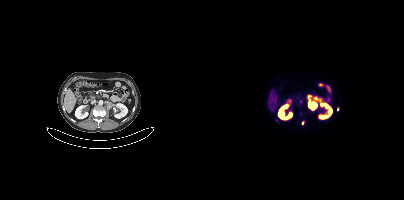
{"modality":"PSMA PET/CT","view":"axial","tracer":"68Ga-PSMA","image_size":[404,200],"boxes_on":"pet_panel","coord_format":"x0,y0,x1,y1","lesion_bboxes":[[300,99,302,103]],"small_foci_centers":[[302,123],[337,109],[276,120]]}